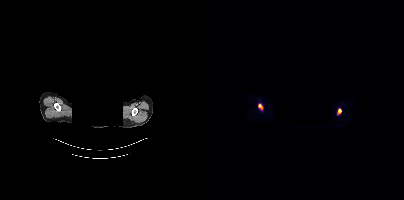
{"modality":"PSMA PET/CT","view":"axial","tracer":"18F-PSMA","image_size":[404,200],"boxes_on":"pet_panel","coord_format":"x0,y0,x1,y1","deidentification":"head region blanked (face removed)","lesion_bboxes":[[338,109,341,114],[258,104,262,108]]}